Any black rectangle over the head is a privacy mask, not anatomy. Left: CT. Right: PSMA PET, same axial level, 18F tracer. Acquired on Siemens Biograph mCT Flow 20.
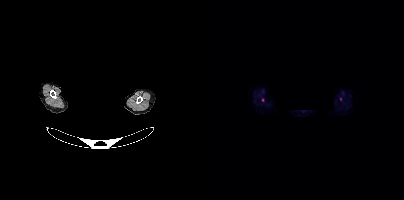
Coordinates are pixels of the whole 404×200 image, on the PET (right) panel. Small PSMA-avid focus (2 to 4 PET voxels across) near (center x, center y): (262, 99).